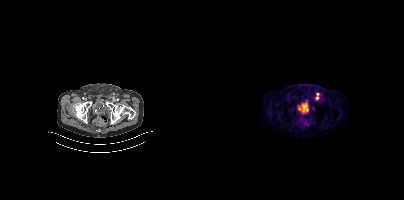
Coordinates are pixels of the whole 404×200 image, on the PET (right) panel. Small PSMA-avid foci (2 to 4 PET voxels across) near (center x, center y): (317, 98), (317, 94), (305, 103).